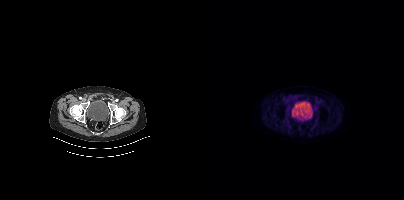
Two-panel axial: CT | PSMA PET, [18F]PSMA-1007 tracer. Slice 84 of 409. PET matrix 200×200, 4.1 mm in-plane voxel size. No PSMA-avid tumor lesions on this slice.